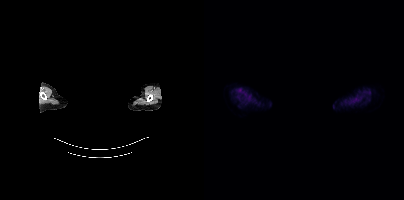
Findings: Negative for PSMA-avid disease on this slice.
- de-identified by setting a box covering the face to black before release
- Paired axial CT (left) and PSMA PET (right), 18F tracer